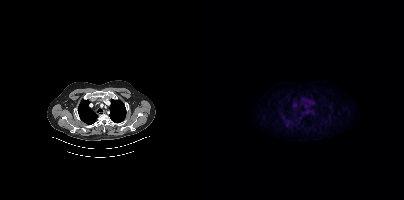
- Left: CT. Right: PSMA PET, same axial level, 18F tracer
- acquired on Siemens Biograph mCT Flow 20
- PET matrix 200×200, 4.1 mm in-plane voxel size
Findings: No PSMA-avid tumor lesions on this slice.